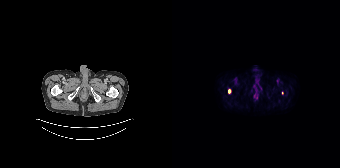
Findings: Coordinates are pixels of the whole 340×168 image, on the PET (right) panel. (showing 1 of 2 foci) PSMA-avid tumor lesion bounding box (x0, y0)-(x1, y1): (228, 89)-(230, 93).
- Paired axial CT (left) and PSMA PET (right), 18F tracer
- PET matrix 168×168, 4.1 mm in-plane voxel size